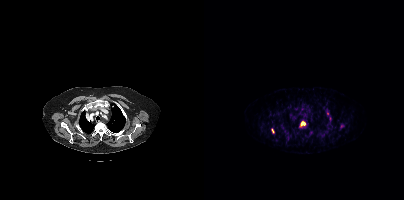
modality: PSMA PET/CT | tracer: [68Ga]Ga-PSMA-11 | view: axial
Coordinates are pixels of the whole 404×200 image, on the PET (right) panel. (showing 4 of 6 foci) PSMA-avid tumor lesion bounding boxes (x1, y1, x2, y2): x1=299 y1=121 x2=306 y2=128 | x1=271 y1=128 x2=274 y2=133. Small PSMA-avid foci (2 to 4 PET voxels across) near (center x, center y): (327, 113) | (341, 126).